Two-panel axial: CT | PSMA PET, 18F tracer. Acquired on Siemens Biograph mCT Flow 20. Slice position z = -711 mm. PET matrix 200×200, 4.1 mm in-plane voxel size.
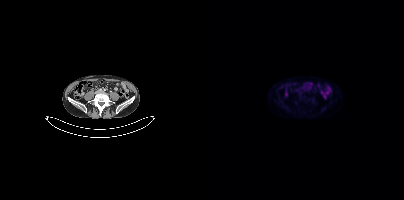
No tumor lesions annotated on this slice.